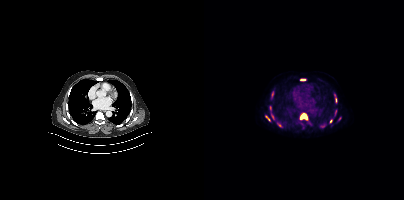
Findings: Coordinates are pixels of the whole 404×200 image, on the PET (right) panel. (showing 9 of 10 foci) PSMA-avid tumor lesion bounding boxes (x0,y0,x1,y1): [300,113,307,119], [271,92,273,97], [271,114,274,119], [277,123,281,127], [301,79,305,80], [270,106,271,110], [266,116,269,120]. Small PSMA-avid foci (2 to 4 PET voxels across) near (center x, center y): (335, 100), (330, 121).
Technique: Paired axial CT (left) and PSMA PET (right), [18F]PSMA-1007 tracer. acquired on Siemens Biograph mCT Flow 20. slice position z = -1058 mm.